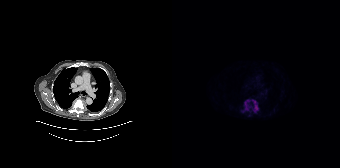
Left: CT. Right: PSMA PET, same axial level, [18F]PSMA-1007 tracer. Slice position z = -1068 mm. PET matrix 168×168, 4.1 mm in-plane voxel size.
Coordinates are pixels of the whole 340×168 image, on the PET (right) panel. PSMA-avid tumor lesion bounding boxes (partial; 1 more focus not listed):
| # | x0 | y0 | x1 | y1 |
|---|---|---|---|---|
| 1 | 252 | 99 | 258 | 112 |
| 2 | 244 | 100 | 250 | 110 |